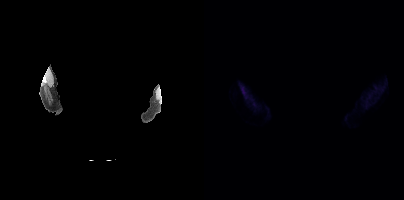
- facial anatomy redacted by setting a rectangular region of the head to black
- Paired axial CT (left) and PSMA PET (right), 18F-PSMA tracer
Findings: No PSMA-avid tumor lesions on this slice.